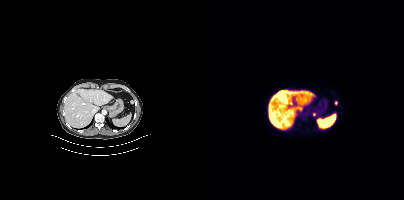
{"modality":"PSMA PET/CT","view":"axial","tracer":"[18F]PSMA-1007","image_size":[404,200],"boxes_on":"pet_panel","coord_format":"x0,y0,x1,y1","lesion_bboxes":[],"small_foci_centers":[[314,114],[336,102]]}